Technique: Left: CT. Right: PSMA PET, same axial level, 18F tracer. acquired on Siemens Biograph mCT Flow 20.
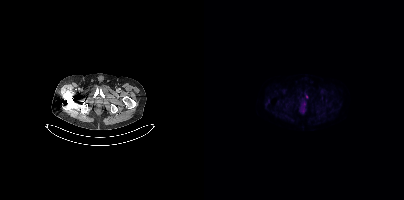
Findings: Only PSMA-avid lesion pieces thinner than 2 PET voxels on this slice (not listed).